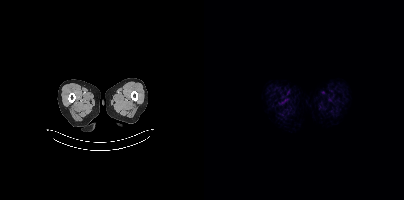
modality: PSMA PET/CT | tracer: 18F | view: axial
This slice has no annotated PSMA-avid lesion.